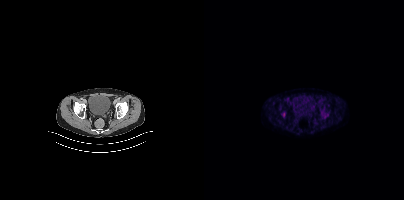
{"image_size":[404,200],"boxes_on":"pet_panel","coord_format":"x0,y0,x1,y1","psma_avid_lesions":false,"modality":"PSMA PET/CT","view":"axial","tracer":"[18F]PSMA-1007"}